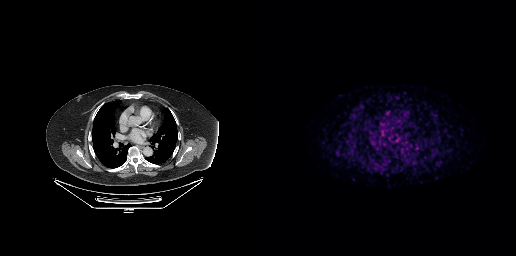
Left: CT. Right: PSMA PET, same axial level, 18F-PSMA tracer. Acquired on GE Discovery 690. PET matrix 256×256, 2.7 mm in-plane voxel size. Negative for PSMA-avid disease on this slice.